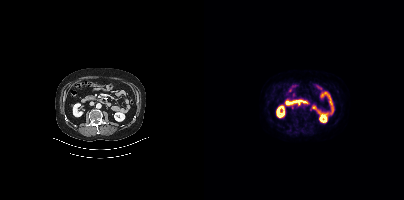
Only PSMA-avid lesion pieces thinner than 2 PET voxels on this slice (not listed).